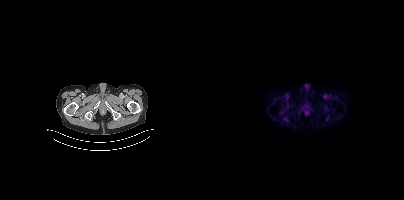
No PSMA-avid tumor lesions on this slice. Paired axial CT (left) and PSMA PET (right), 18F-PSMA tracer.